Technique: Paired axial CT (left) and PSMA PET (right), 18F-PSMA tracer. acquired on Siemens Biograph mCT Flow 20. slice 190 of 415.
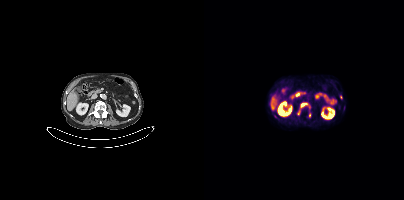
Findings: Coordinates are pixels of the whole 404×200 image, on the PET (right) panel. PSMA-avid tumor lesion bounding boxes (x0,y0,x1,y1): [300,102,310,108]; [297,110,300,114]. Small PSMA-avid foci (2 to 4 PET voxels across) near (center x, center y): (309, 114); (340, 97).